modality: PSMA PET/CT | tracer: [18F]PSMA-1007 | view: axial
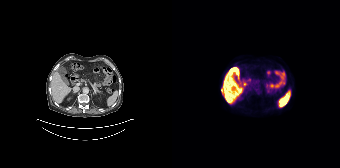
No tumor lesions annotated on this slice.